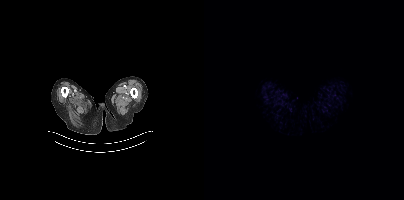
{"modality":"PSMA PET/CT","view":"axial","tracer":"18F-PSMA","image_size":[404,200],"boxes_on":"pet_panel","coord_format":"x0,y0,x1,y1","psma_avid_lesions":false}